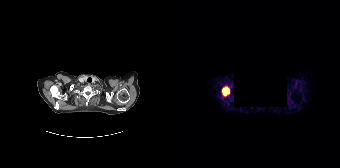
Two-panel axial: CT | PSMA PET, 68Ga tracer. Slice 170 of 195. Any black rectangle here is a de-identification mask.
Coordinates are pixels of the whole 340×168 image, on the PET (right) panel. PSMA-avid tumor lesion bounding boxes:
| # | x0 | y0 | x1 | y1 |
|---|---|---|---|---|
| 1 | 222 | 87 | 229 | 95 |